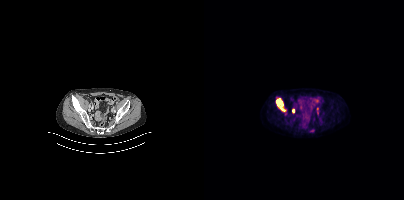
Coordinates are pixels of the whole 404×200 image, on the PET (right) panel. (showing 4 of 5 foci) PSMA-avid tumor lesion bounding box (x1, y1, x2, y2): x1=276 y1=98 x2=286 y2=111. Small PSMA-avid foci (2 to 4 PET voxels across) near (center x, center y): (293, 110) / (311, 130) / (317, 112).